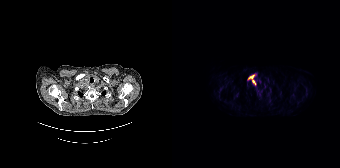
Coordinates are pixels of the whole 340×168 image, on the PET (right) panel. PSMA-avid tumor lesion bounding box (x0,y0,x1,y1): [248,74,256,85].